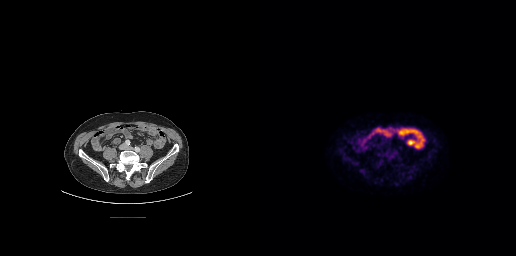
Findings: No tumor lesions annotated on this slice.
Technique: Left: CT. Right: PSMA PET, same axial level, 18F-PSMA tracer. acquired on GE Discovery 690.